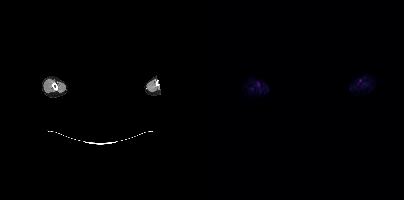
- Two-panel axial: CT | PSMA PET, 18F tracer
- PET matrix 200×200, 4.1 mm in-plane voxel size
- a rectangle over the head was blacked out to remove identifiable facial features
Findings: No tumor lesions annotated on this slice.